- Left: CT. Right: PSMA PET, same axial level, 18F-PSMA tracer
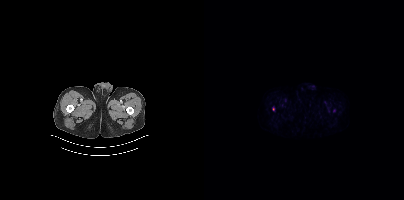
Findings: Coordinates are pixels of the whole 404×200 image, on the PET (right) panel. Small PSMA-avid focus (2 to 4 PET voxels across) near (center x, center y): (273, 109).